Technique: Paired axial CT (left) and PSMA PET (right), [18F]PSMA-1007 tracer. acquired on GE Discovery 690. PET matrix 256×256, 2.7 mm in-plane voxel size.
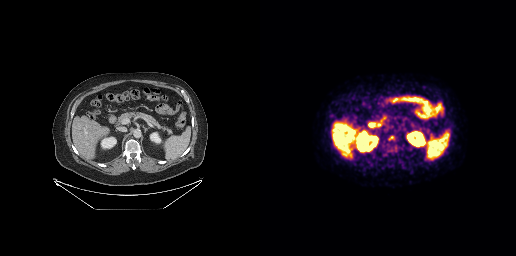
Findings: Coordinates are pixels of the whole 516×256 image, on the PET (right) panel. PSMA-avid tumor lesion bounding box (x0, y0)-(x1, y1): (388, 135)-(394, 140).